Two-panel axial: CT | PSMA PET, 68Ga tracer. Acquired on GE Discovery 690. Privacy masking, with the pixels inside a rectangle set to black.
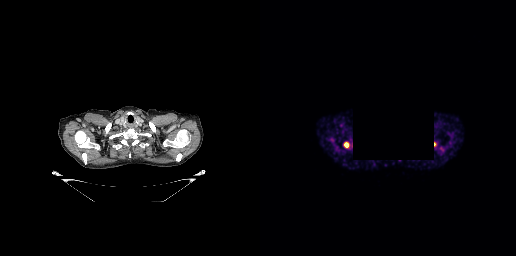
Coordinates are pixels of the whole 516×256 image, on the PET (right) panel. PSMA-avid tumor lesion bounding boxes:
| # | x0 | y0 | x1 | y1 |
|---|---|---|---|---|
| 1 | 344 | 142 | 348 | 147 |